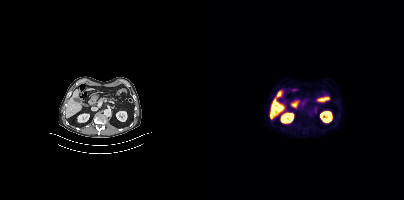
Paired axial CT (left) and PSMA PET (right), [18F]PSMA-1007 tracer. No tumor lesions annotated on this slice.